Paired axial CT (left) and PSMA PET (right), 68Ga tracer. PET matrix 168×168, 4.1 mm in-plane voxel size.
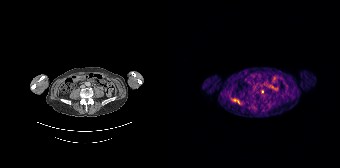
Coordinates are pixels of the whole 340×168 image, on the PET (right) panel. Small PSMA-avid focus (2 to 4 PET voxels across) near (center x, center y): (262, 91).